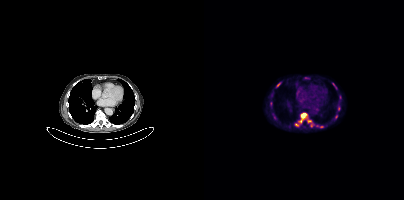
Technique: Paired axial CT (left) and PSMA PET (right), 18F-PSMA tracer. acquired on Siemens Biograph mCT Flow 20. slice position z = 112 mm.
Findings: Coordinates are pixels of the whole 404×200 image, on the PET (right) panel. (showing 7 of 8 foci) PSMA-avid tumor lesion bounding box (x1, y1, x2, y2): x1=300 y1=113 x2=306 y2=122. Small PSMA-avid foci (2 to 4 PET voxels across) near (center x, center y): (309, 121); (296, 125); (311, 125); (334, 84); (321, 126); (336, 116).